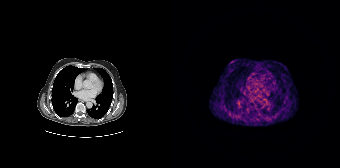
No tumor lesions annotated on this slice.